Technique: Paired axial CT (left) and PSMA PET (right), [18F]PSMA-1007 tracer. PET matrix 200×200, 4.1 mm in-plane voxel size.
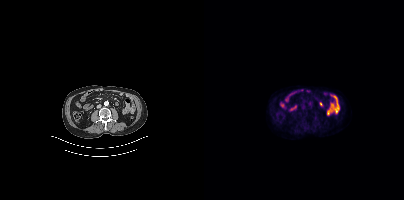
Findings: This slice has no annotated PSMA-avid lesion.